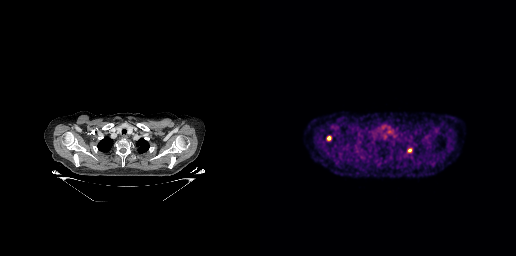
{"modality":"PSMA PET/CT","view":"axial","tracer":"[18F]PSMA-1007","image_size":[516,256],"boxes_on":"pet_panel","coord_format":"x0,y0,x1,y1","lesion_bboxes":[],"small_foci_centers":[[328,137]]}